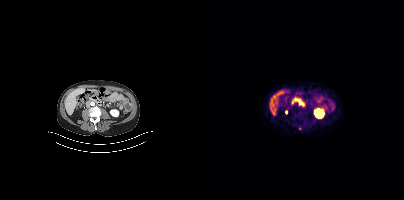
{"modality":"PSMA PET/CT","view":"axial","tracer":"68Ga-PSMA","image_size":[404,200],"boxes_on":"pet_panel","coord_format":"x0,y0,x1,y1","partial":true,"lesion_bboxes":[],"small_foci_centers":[[286,112],[292,102]]}